modality: PSMA PET/CT | tracer: 68Ga | view: axial
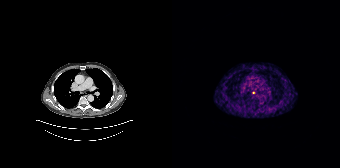
Coordinates are pixels of the whole 340×168 image, on the PET (right) panel. Small PSMA-avid focus (2 to 4 PET voxels across) near (center x, center y): (253, 92).